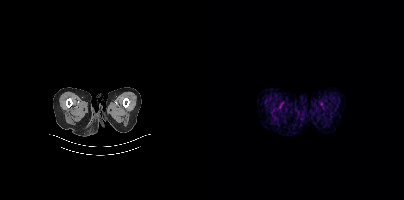
Findings: No tumor lesions annotated on this slice.
Technique: Left: CT. Right: PSMA PET, same axial level, [18F]PSMA-1007 tracer.